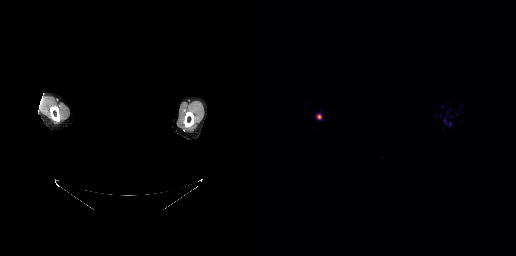
The face region was removed for patient privacy by blanking a rectangle over the head. Paired axial CT (left) and PSMA PET (right), 68Ga-PSMA tracer. Acquired on GE Discovery 690. Slice position z = -175 mm. Coordinates are pixels of the whole 516×256 image, on the PET (right) panel. Small PSMA-avid focus (2 to 4 PET voxels across) near (center x, center y): (319, 116).